- Left: CT. Right: PSMA PET, same axial level, 18F-PSMA tracer
- acquired on Siemens Biograph mCT Flow 20
- slice position z = -490 mm
- PET matrix 200×200, 4.1 mm in-plane voxel size
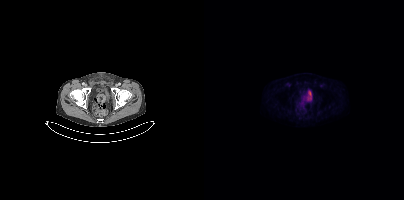
Findings: Negative for PSMA-avid disease on this slice.